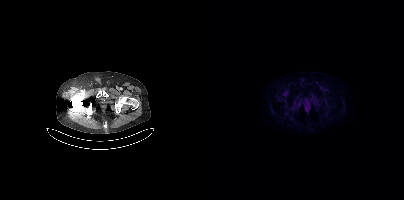
modality: PSMA PET/CT | tracer: 18F-PSMA | view: axial | PET matrix: 200×200
No PSMA-avid tumor lesions on this slice.